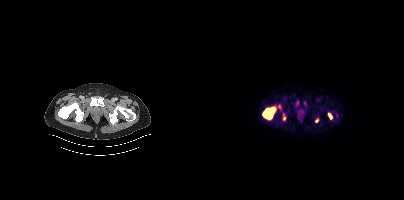
Two-panel axial: CT | PSMA PET, 18F-PSMA tracer. PET matrix 200×200, 4.1 mm in-plane voxel size.
Coordinates are pixels of the whole 404×200 image, on the PET (right) panel. PSMA-avid tumor lesion bounding boxes (partial; 1 more focus not listed):
| # | x0 | y0 | x1 | y1 |
|---|---|---|---|---|
| 1 | 263 | 107 | 274 | 119 |
| 2 | 328 | 113 | 332 | 118 |
Small PSMA-avid foci (2 to 4 PET voxels across) near (center x, center y): (284, 118); (316, 121).